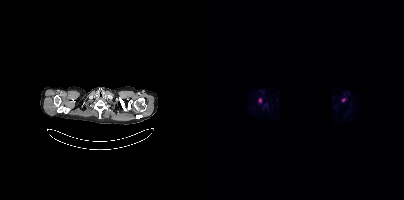
- Paired axial CT (left) and PSMA PET (right), 18F-PSMA tracer
- PET matrix 200×200, 4.1 mm in-plane voxel size
- a region was redacted for de-identification by setting it to black
Findings: Coordinates are pixels of the whole 404×200 image, on the PET (right) panel. PSMA-avid tumor lesion bounding box (x0,y0,x1,y1): [259,98,261,102]. Small PSMA-avid focus (2 to 4 PET voxels across) near (center x, center y): (343, 100).